modality: PSMA PET/CT | tracer: 18F | view: axial
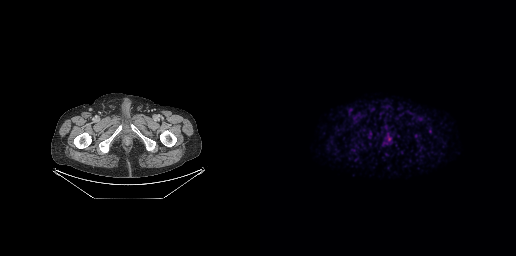
No PSMA-avid tumor lesions on this slice.